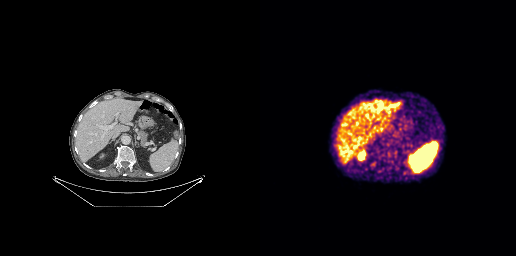
{"image_size":[516,256],"boxes_on":"pet_panel","coord_format":"x0,y0,x1,y1","psma_avid_lesions":false,"modality":"PSMA PET/CT","view":"axial","tracer":"[68Ga]Ga-PSMA-11"}